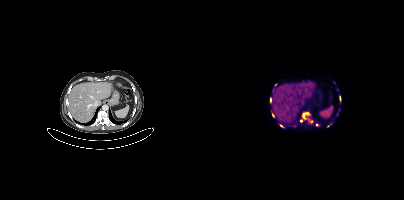
Coordinates are pixels of the whole 404×200 image, on the PET (right) panel. (showing 10 of 13 foci) PSMA-avid tumor lesion bounding boxes (x1, y1, x2, y2): x1=302 y1=112 x2=310 y2=118 / x1=326 y1=123 x2=331 y2=127 / x1=270 y1=98 x2=271 y2=102. Small PSMA-avid foci (2 to 4 PET voxels across) near (center x, center y): (294, 125) / (310, 122) / (273, 115) / (301, 120) / (281, 126) / (317, 124) / (275, 84).